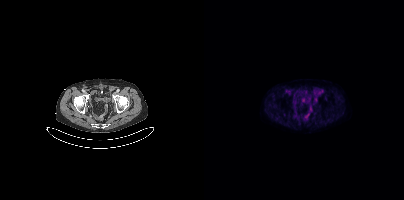
- Left: CT. Right: PSMA PET, same axial level, 18F-PSMA tracer
Findings: No tumor lesions annotated on this slice.